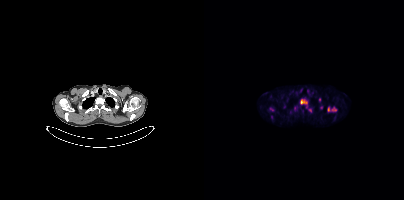
- Paired axial CT (left) and PSMA PET (right), 18F tracer
- slice 322 of 403
- PET matrix 200×200, 4.1 mm in-plane voxel size
Findings: Coordinates are pixels of the whole 404×200 image, on the PET (right) panel. (showing 6 of 7 foci) PSMA-avid tumor lesion bounding boxes (x0, y0)-(x1, y1): (300, 99)-(307, 107) / (327, 106)-(337, 111). Small PSMA-avid foci (2 to 4 PET voxels across) near (center x, center y): (310, 110) / (319, 99) / (271, 109) / (321, 107).